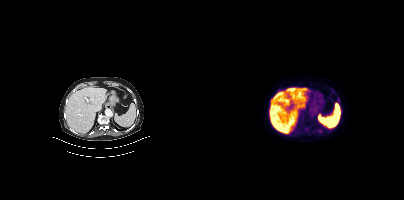
Technique: Two-panel axial: CT | PSMA PET, 18F tracer. slice 225 of 407. PET matrix 200×200, 4.1 mm in-plane voxel size.
Findings: Coordinates are pixels of the whole 404×200 image, on the PET (right) panel. Small PSMA-avid focus (2 to 4 PET voxels across) near (center x, center y): (338, 99).